Technique: Two-panel axial: CT | PSMA PET, [68Ga]Ga-PSMA-11 tracer. PET matrix 168×168, 4.1 mm in-plane voxel size.
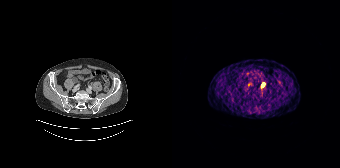
Findings: Coordinates are pixels of the whole 340×168 image, on the PET (right) panel. Small PSMA-avid focus (2 to 4 PET voxels across) near (center x, center y): (263, 85).